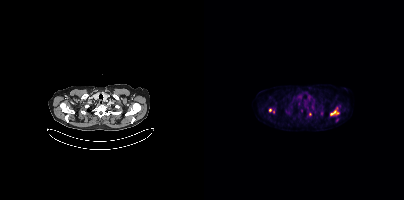
Coordinates are pixels of the whole 404×200 image, on the PET (right) panel. PSMA-avid tumor lesion bounding box (x1, y1, x2, y2): x1=331 y1=111 x2=338 y2=115. Small PSMA-avid foci (2 to 4 PET voxels across) near (center x, center y): (270, 110) / (310, 114) / (273, 111).
modality: PSMA PET/CT | tracer: [18F]PSMA-1007 | view: axial | PET matrix: 200×200